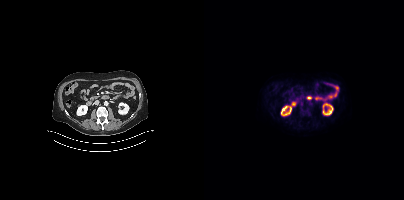
Paired axial CT (left) and PSMA PET (right), 18F tracer. Negative for PSMA-avid disease on this slice.